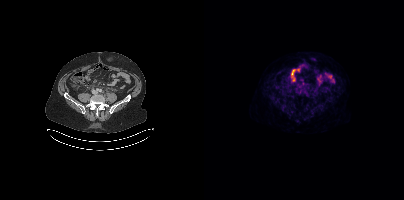
{"image_size":[404,200],"boxes_on":"pet_panel","coord_format":"x0,y0,x1,y1","lesion_bboxes":[[303,90,308,95]],"modality":"PSMA PET/CT","view":"axial","tracer":"18F"}